Two-panel axial: CT | PSMA PET, [18F]PSMA-1007 tracer. Acquired on Siemens Biograph mCT Flow 20.
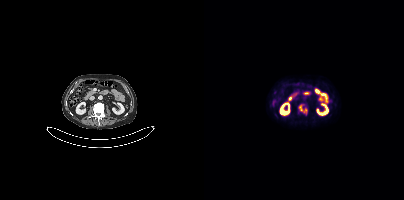
Coordinates are pixels of the whole 404×200 image, on the PET (right) panel. PSMA-avid tumor lesion bounding boxes:
| # | x0 | y0 | x1 | y1 |
|---|---|---|---|---|
| 1 | 298 | 104 | 307 | 114 |